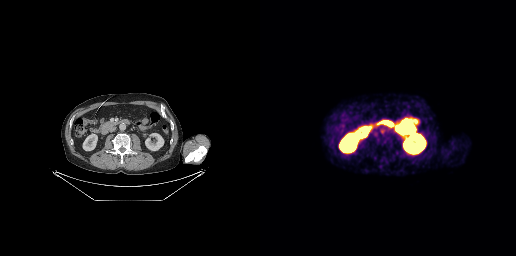
Findings: Only PSMA-avid lesion pieces thinner than 2 PET voxels on this slice (not listed).
Technique: Two-panel axial: CT | PSMA PET, [68Ga]Ga-PSMA-11 tracer. acquired on GE Discovery 690. slice 129 of 263. PET matrix 256×256, 2.7 mm in-plane voxel size.